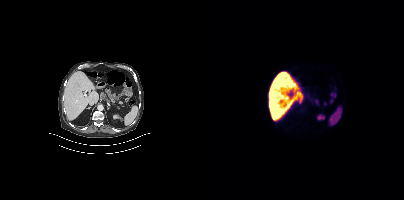
Negative for PSMA-avid disease on this slice.